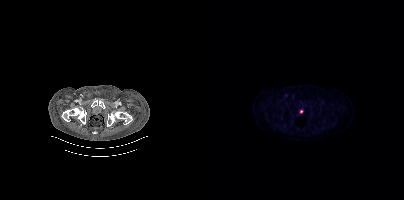
Coordinates are pixels of the whole 404×200 image, on the PET (right) panel. Small PSMA-avid focus (2 to 4 PET voxels across) near (center x, center y): (285, 95).